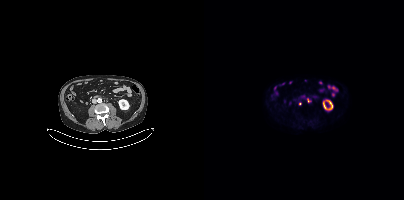
Coordinates are pixels of the whole 404×200 image, on the PET (right) panel. PSMA-avid tumor lesion bounding boxes:
| # | x0 | y0 | x1 | y1 |
|---|---|---|---|---|
| 1 | 307 | 98 | 311 | 102 |
Small PSMA-avid focus (2 to 4 PET voxels across) near (center x, center y): (300, 103).
Paired axial CT (left) and PSMA PET (right), 18F tracer. Slice position z = -1277 mm.